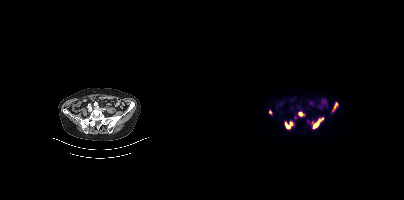
Two-panel axial: CT | PSMA PET, 68Ga tracer. Coordinates are pixels of the whole 404×200 image, on the PET (right) panel. PSMA-avid tumor lesion bounding boxes (x0,y0,x1,y1): [313,117,323,127]; [285,122,290,128]; [334,103,337,109]; [298,112,304,115]. Small PSMA-avid foci (2 to 4 PET voxels across) near (center x, center y): (290, 122); (270, 112); (313, 121); (295, 117).